Left: CT. Right: PSMA PET, same axial level, 18F tracer. Slice 336 of 411.
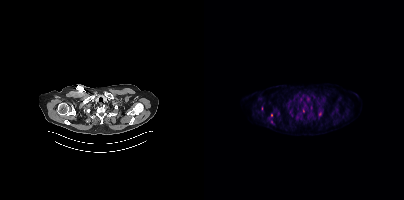
Coordinates are pixels of the whole 404×200 image, on the PET (right) panel. (showing 2 of 4 foci) PSMA-avid tumor lesion bounding box (x0,y0,x1,y1): [319,112,321,116]. Small PSMA-avid focus (2 to 4 PET voxels across) near (center x, center y): (271, 115).